Technique: Paired axial CT (left) and PSMA PET (right), 18F-PSMA tracer. acquired on Siemens Biograph mCT Flow 20. slice 318 of 395. PET matrix 200×200, 4.1 mm in-plane voxel size.
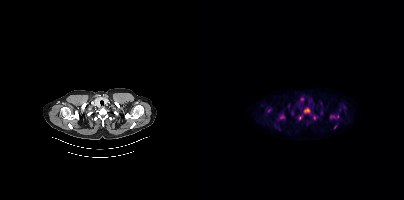
Findings: Coordinates are pixels of the whole 404×200 image, on the PET (right) panel. (showing 10 of 12 foci) PSMA-avid tumor lesion bounding boxes (x0,y0,x1,y1): [304,108,310,113]; [279,113,285,118]; [291,111,293,115]. Small PSMA-avid foci (2 to 4 PET voxels across) near (center x, center y): (300, 117); (269, 110); (314, 117); (335, 126); (337, 116); (330, 116); (333, 116).